Technique: Two-panel axial: CT | PSMA PET, 18F tracer. acquired on Siemens Biograph 64-4R TruePoint.
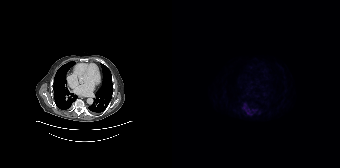
Findings: Only PSMA-avid lesion pieces thinner than 2 PET voxels on this slice (not listed).